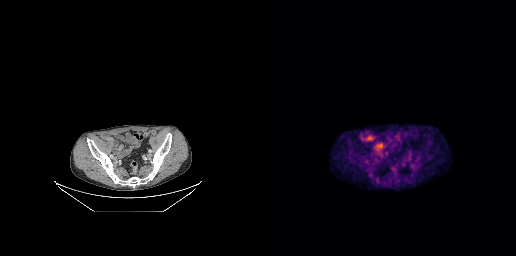
Coordinates are pixels of the whole 516×256 image, on the PET (right) panel. Small PSMA-avid focus (2 to 4 PET voxels across) near (center x, center y): (403, 164). Left: CT. Right: PSMA PET, same axial level, [18F]PSMA-1007 tracer. PET matrix 256×256, 2.7 mm in-plane voxel size.